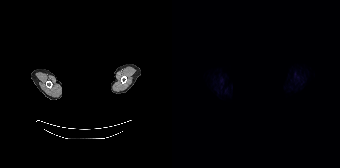
modality: PSMA PET/CT | tracer: 18F-PSMA | view: axial | deidentification: facial region redacted
Negative for PSMA-avid disease on this slice.